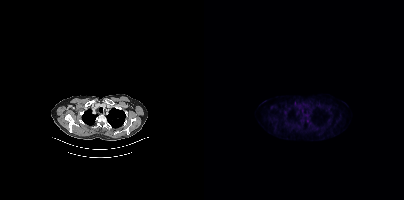
Coordinates are pixels of the whole 404×200 image, on the PET (right) panel. Small PSMA-avid focus (2 to 4 PET voxels across) near (center x, center y): (307, 120).